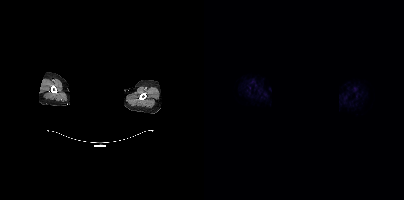
This slice has no annotated PSMA-avid lesion.
modality: PSMA PET/CT | tracer: 18F-PSMA | view: axial | PET matrix: 200×200 | de-identification: privacy mask over head